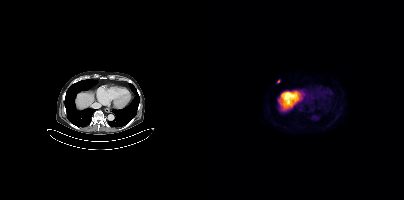
{"modality":"PSMA PET/CT","view":"axial","tracer":"[18F]PSMA-1007","image_size":[404,200],"boxes_on":"pet_panel","coord_format":"x0,y0,x1,y1","lesion_bboxes":[[277,79,280,83]]}